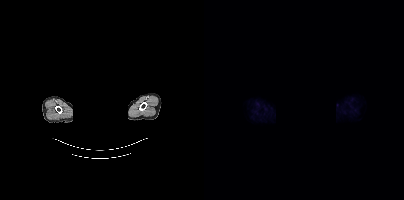
- face de-identified by blanking a block of the head
- Two-panel axial: CT | PSMA PET, 18F tracer
- slice 408 of 452
- PET matrix 200×200, 4.1 mm in-plane voxel size
Findings: This slice has no annotated PSMA-avid lesion.